modality: PSMA PET/CT | tracer: 18F-PSMA | view: axial | PET matrix: 200×200
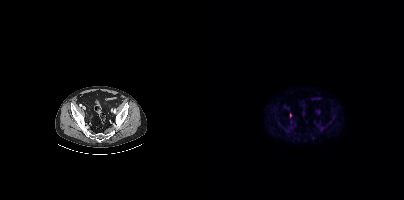
Coordinates are pixels of the whole 404×200 image, on the PET (right) panel. Small PSMA-avid focus (2 to 4 PET voxels across) near (center x, center y): (290, 114).